Technique: Paired axial CT (left) and PSMA PET (right), 18F-PSMA tracer. slice 56 of 165. PET matrix 168×168, 4.1 mm in-plane voxel size.
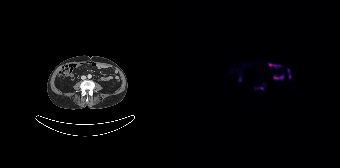
Findings: Coordinates are pixels of the whole 340×168 image, on the PET (right) panel. Small PSMA-avid focus (2 to 4 PET voxels across) near (center x, center y): (261, 87).